Technique: Left: CT. Right: PSMA PET, same axial level, [18F]PSMA-1007 tracer. slice position z = -536 mm. PET matrix 200×200, 4.1 mm in-plane voxel size.
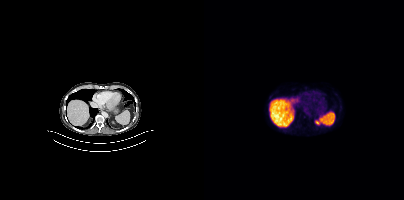
Findings: This slice has no annotated PSMA-avid lesion.